modality: PSMA PET/CT | tracer: 18F | view: axial
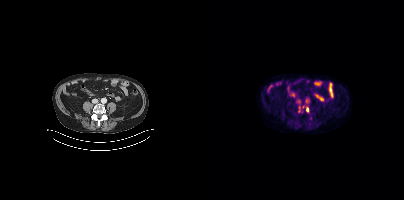
Coordinates are pixels of the whole 404×200 image, on the PET (right) panel. (showing 2 of 5 foci) PSMA-avid tumor lesion bounding box (x0, y0)-(x1, y1): (306, 107)-(308, 112). Small PSMA-avid focus (2 to 4 PET voxels across) near (center x, center y): (306, 101).